Two-panel axial: CT | PSMA PET, 68Ga tracer. Slice position z = -827 mm.
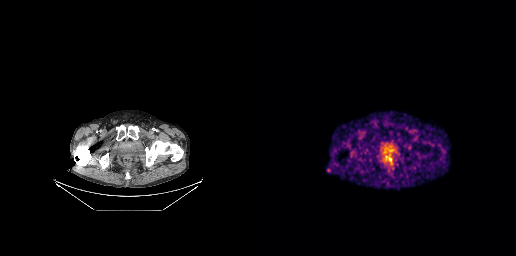
Coordinates are pixels of the whole 516×256 image, on the PET (right) panel. PSMA-avid tumor lesion bounding boxes:
| # | x0 | y0 | x1 | y1 |
|---|---|---|---|---|
| 1 | 382 | 152 | 387 | 158 |